modality: PSMA PET/CT | tracer: [18F]PSMA-1007 | view: axial | PET matrix: 200×200
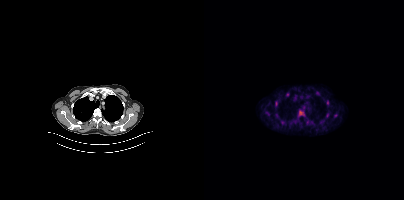
Coordinates are pixels of the whole 404×200 image, on the PET (right) panel. PSMA-avid tumor lesion bounding boxes (x0, y0)-(x1, y1): (326, 100)-(329, 105) / (326, 113)-(328, 117). Small PSMA-avid foci (2 to 4 PET voxels across) near (center x, center y): (335, 115) / (321, 122) / (267, 113) / (282, 122) / (276, 115).